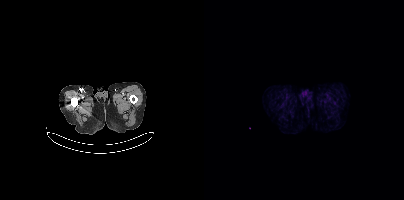
{"modality":"PSMA PET/CT","view":"axial","tracer":"18F","image_size":[404,200],"boxes_on":"pet_panel","coord_format":"x0,y0,x1,y1","psma_avid_lesions":false}